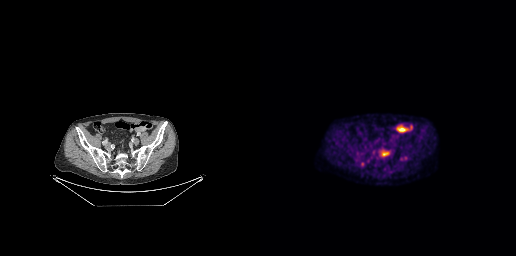
modality: PSMA PET/CT | tracer: [18F]PSMA-1007 | view: axial
Coordinates are pixels of the whole 516×256 image, on the PET (right) panel. PSMA-avid tumor lesion bounding boxes (x0, y0)-(x1, y1): (360, 162)-(364, 166) | (382, 152)-(388, 155) | (400, 157)-(405, 160).